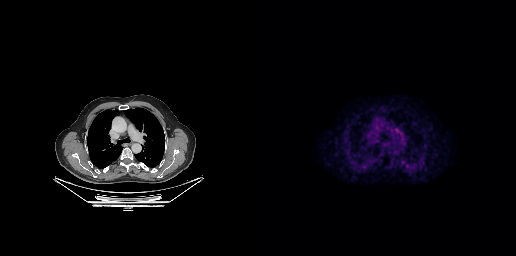
Paired axial CT (left) and PSMA PET (right), [18F]PSMA-1007 tracer. Acquired on GE Discovery 690. PET matrix 256×256, 2.7 mm in-plane voxel size.
Coordinates are pixels of the whole 516×256 image, on the PET (right) panel. PSMA-avid tumor lesion bounding boxes:
| # | x0 | y0 | x1 | y1 |
|---|---|---|---|---|
| 1 | 394 | 127 | 400 | 133 |
Small PSMA-avid focus (2 to 4 PET voxels across) near (center x, center y): (370, 139).